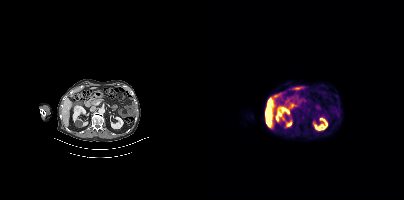
Findings: No tumor lesions annotated on this slice.
Technique: Paired axial CT (left) and PSMA PET (right), 18F tracer. slice position z = -0 mm. PET matrix 200×200, 4.1 mm in-plane voxel size.